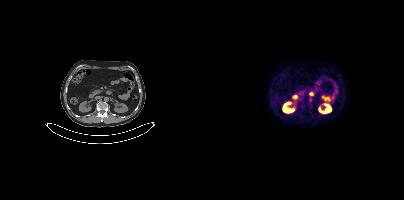
{"modality":"PSMA PET/CT","view":"axial","tracer":"18F-PSMA","image_size":[404,200],"boxes_on":"pet_panel","coord_format":"x0,y0,x1,y1","psma_avid_lesions":false}